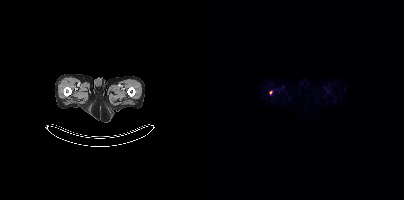
Coordinates are pixels of the whole 404×200 image, on the PET (right) panel. Small PSMA-avid focus (2 to 4 PET voxels across) near (center x, center y): (271, 92).